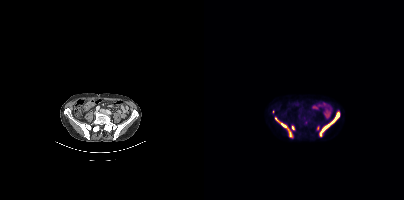
Findings: Coordinates are pixels of the whole 404×200 image, on the PET (right) panel. (showing 3 of 5 foci) PSMA-avid tumor lesion bounding boxes (x1, y1, x2, y2): x1=320 y1=112 x2=339 y2=135 / x1=275 y1=117 x2=291 y2=136. Small PSMA-avid focus (2 to 4 PET voxels across) near (center x, center y): (293, 127).
- Left: CT. Right: PSMA PET, same axial level, 18F-PSMA tracer
- slice position z = -293 mm